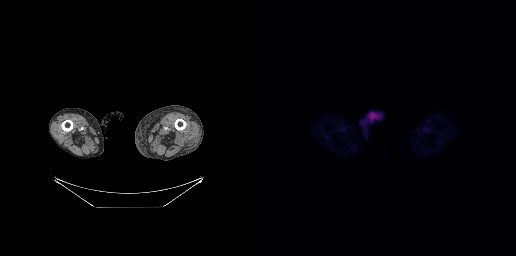
{"image_size":[516,256],"boxes_on":"pet_panel","coord_format":"x0,y0,x1,y1","psma_avid_lesions":false,"modality":"PSMA PET/CT","view":"axial","tracer":"[18F]PSMA-1007"}